Two-panel axial: CT | PSMA PET, [18F]PSMA-1007 tracer. Acquired on Siemens Biograph mCT Flow 20. Slice 29 of 354.
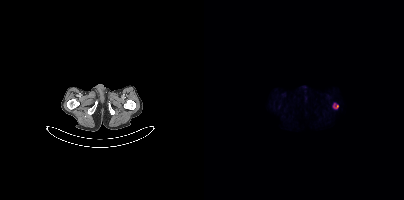
Coordinates are pixels of the whole 404×200 image, on the PET (right) panel. PSMA-avid tumor lesion bounding boxes:
| # | x0 | y0 | x1 | y1 |
|---|---|---|---|---|
| 1 | 333 | 103 | 338 | 108 |